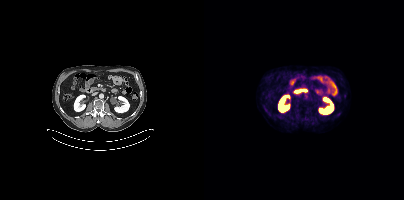
{"modality":"PSMA PET/CT","view":"axial","tracer":"18F","image_size":[404,200],"boxes_on":"pet_panel","coord_format":"x0,y0,x1,y1","psma_avid_lesions":false}